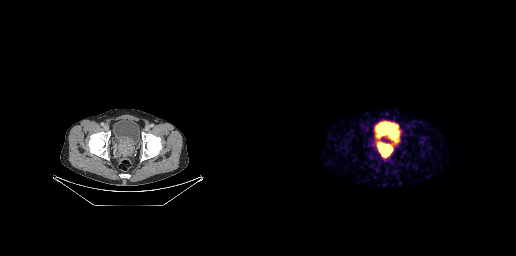
modality: PSMA PET/CT | tracer: 68Ga | view: axial
Coordinates are pixels of the whole 516×256 image, on the PET (right) panel. PSMA-avid tumor lesion bounding boxes (x0, y0)-(x1, y1): (377, 138)-(398, 156) / (376, 135)-(381, 138).